Technique: Two-panel axial: CT | PSMA PET, 18F-PSMA tracer. slice 161 of 377.
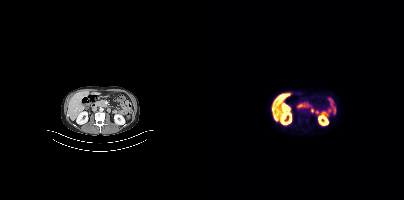
Findings: Negative for PSMA-avid disease on this slice.